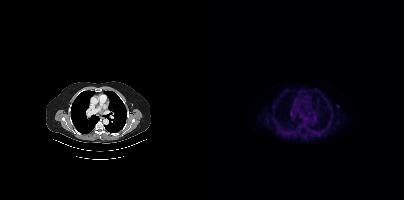
Coordinates are pixels of the whole 404×200 image, on the PET (right) panel. Small PSMA-avid focus (2 to 4 PET voxels across) near (center x, center y): (337, 106).